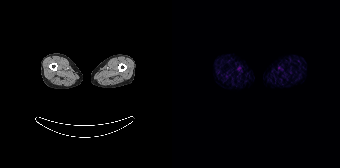
Technique: Paired axial CT (left) and PSMA PET (right), [68Ga]Ga-PSMA-11 tracer. slice position z = -956 mm.
Findings: No PSMA-avid tumor lesions on this slice.